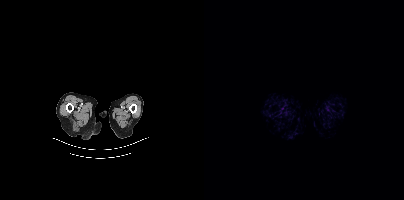
Two-panel axial: CT | PSMA PET, 68Ga tracer. No tumor lesions annotated on this slice.